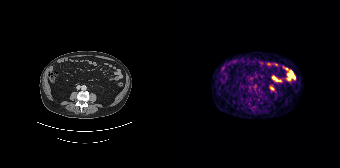
Left: CT. Right: PSMA PET, same axial level, [68Ga]Ga-PSMA-11 tracer. Acquired on Siemens Biograph 64-4R TruePoint. No PSMA-avid tumor lesions on this slice.